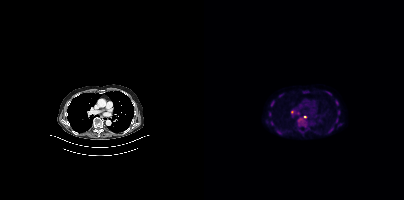
{"modality":"PSMA PET/CT","view":"axial","tracer":"18F-PSMA","image_size":[404,200],"boxes_on":"pet_panel","coord_format":"x0,y0,x1,y1","lesion_bboxes":[[335,100,338,105],[291,110,293,114],[338,110,340,114],[271,101,273,106]],"small_foci_centers":[[329,93],[337,119],[269,114],[271,123],[304,116]]}